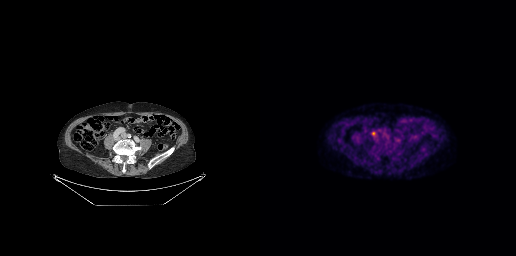
Two-panel axial: CT | PSMA PET, 18F tracer. Acquired on GE Discovery 690. Slice position z = -716 mm. PET matrix 256×256, 2.7 mm in-plane voxel size. Coordinates are pixels of the whole 516×256 image, on the PET (right) panel. Small PSMA-avid focus (2 to 4 PET voxels across) near (center x, center y): (373, 132).